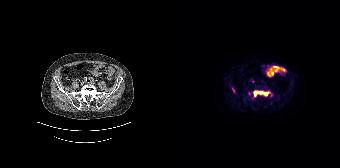
{"modality":"PSMA PET/CT","view":"axial","tracer":"18F","image_size":[340,168],"boxes_on":"pet_panel","coord_format":"x0,y0,x1,y1","partial":true,"lesion_bboxes":[[253,90,271,97],[232,88,234,92]],"small_foci_centers":[[249,93]]}